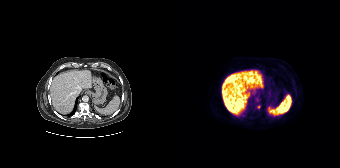
modality: PSMA PET/CT | tracer: 18F | view: axial | PET matrix: 168×168
Coordinates are pixels of the whole 340×168 image, on the PET (right) panel. Small PSMA-avid focus (2 to 4 PET voxels across) near (center x, center y): (258, 106).